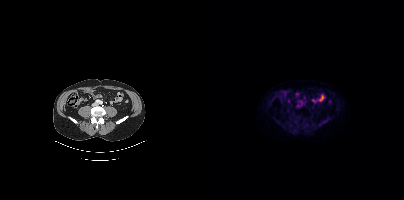
Paired axial CT (left) and PSMA PET (right), 18F tracer. Slice 148 of 438. PET matrix 200×200, 4.1 mm in-plane voxel size. No PSMA-avid tumor lesions on this slice.